- Paired axial CT (left) and PSMA PET (right), 18F-PSMA tracer
- acquired on GE Discovery 690
- slice 47 of 299
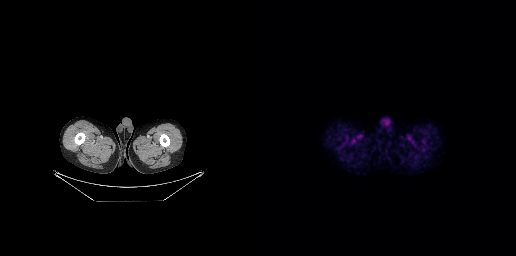
Findings: No tumor lesions annotated on this slice.